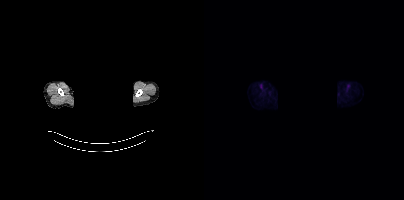
No tumor lesions annotated on this slice. De-identified by setting a box covering the face to black before release. Left: CT. Right: PSMA PET, same axial level, [18F]PSMA-1007 tracer. Acquired on Siemens Biograph mCT Flow 20. Slice 403 of 429.